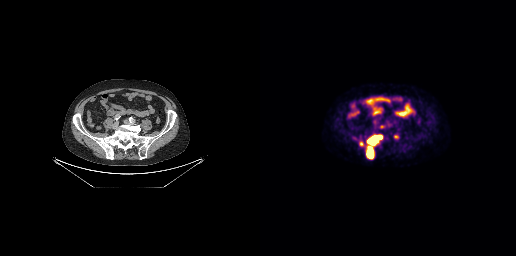
- Two-panel axial: CT | PSMA PET, 18F-PSMA tracer
- acquired on GE Discovery 690
- PET matrix 256×256, 2.7 mm in-plane voxel size
Findings: Coordinates are pixels of the whole 516×256 image, on the PET (right) panel. PSMA-avid tumor lesion bounding boxes (x1, y1, x2, y2): x1=366 y1=134 x2=382 y2=159 | x1=394 y1=135 x2=398 y2=137. Small PSMA-avid foci (2 to 4 PET voxels across) near (center x, center y): (361, 143) | (382, 126).